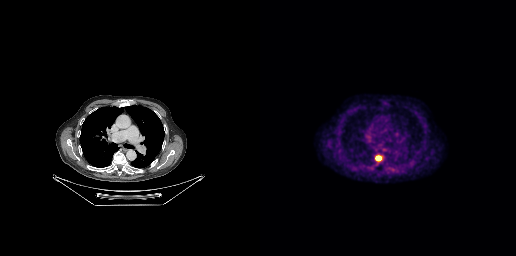
Left: CT. Right: PSMA PET, same axial level, [18F]PSMA-1007 tracer. Slice 199 of 263. Coordinates are pixels of the whole 516×256 image, on the PET (right) panel. PSMA-avid tumor lesion bounding box (x1, y1, x2, y2): x1=375 y1=156 x2=381 y2=165. Small PSMA-avid focus (2 to 4 PET voxels across) near (center x, center y): (402, 170).